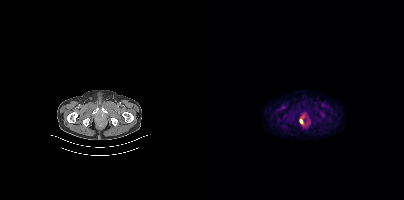
Coordinates are pixels of the whole 404×200 image, on the PET (right) panel. PSMA-avid tumor lesion bounding box (x0,y0,x1,y1): [300,119,302,123]. Two-panel axial: CT | PSMA PET, 18F-PSMA tracer.